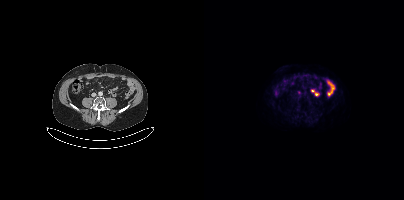
{"image_size":[404,200],"boxes_on":"pet_panel","coord_format":"x0,y0,x1,y1","lesion_bboxes":[],"small_foci_centers":[[299,92]],"modality":"PSMA PET/CT","view":"axial","tracer":"18F"}